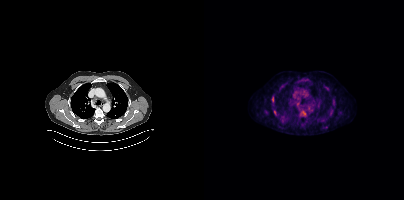
modality: PSMA PET/CT | tracer: 18F-PSMA | view: axial
Coordinates are pixels of the whole 404×200 image, on the PET (right) panel. PSMA-avid tumor lesion bounding boxes (x0,y0,x1,y1): [301,112,305,116]; [271,97,274,101]. Small PSMA-avid focus (2 to 4 PET voxels across) near (center x, center y): (275, 112).